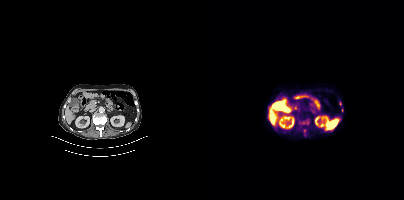
Technique: Left: CT. Right: PSMA PET, same axial level, 18F-PSMA tracer. acquired on Siemens Biograph mCT Flow 20.
Findings: Coordinates are pixels of the whole 404×200 image, on the PET (right) panel. (showing 1 of 2 foci) Small PSMA-avid focus (2 to 4 PET voxels across) near (center x, center y): (340, 103).